Two-panel axial: CT | PSMA PET, [18F]PSMA-1007 tracer. PET matrix 200×200, 4.1 mm in-plane voxel size.
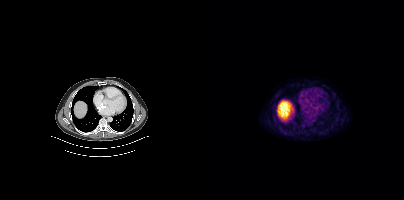
No tumor lesions annotated on this slice.